Technique: Two-panel axial: CT | PSMA PET, [18F]PSMA-1007 tracer.
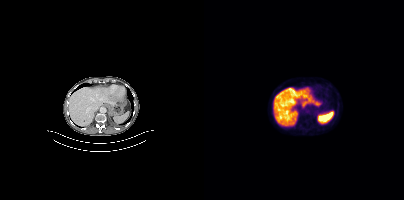
Findings: No tumor lesions annotated on this slice.